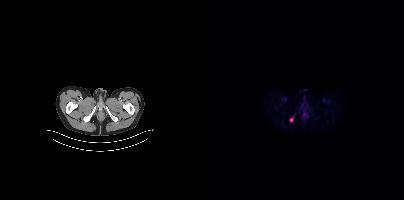
Findings: Coordinates are pixels of the whole 404×200 image, on the PET (right) panel. Small PSMA-avid focus (2 to 4 PET voxels across) near (center x, center y): (291, 119).
Technique: Paired axial CT (left) and PSMA PET (right), [18F]PSMA-1007 tracer. slice position z = -904 mm.